modality: PSMA PET/CT | tracer: 18F | view: axial | PET matrix: 200×200
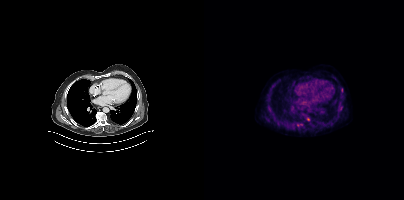
Coordinates are pixels of the whole 404×200 image, on the PET (right) panel. (showing 4 of 7 foci) Small PSMA-avid foci (2 to 4 PET voxels across) near (center x, center y): (308, 118) | (341, 108) | (272, 86) | (278, 123).